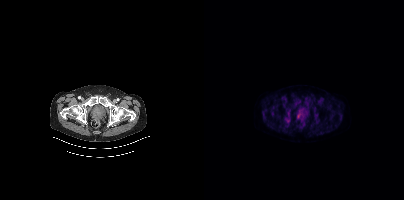
Coordinates are pixels of the whole 404×200 image, on the PET (right) panel. Small PSMA-avid focus (2 to 4 PET voxels across) near (center x, center y): (298, 115).